Technique: Left: CT. Right: PSMA PET, same axial level, 18F-PSMA tracer. slice position z = -710 mm.
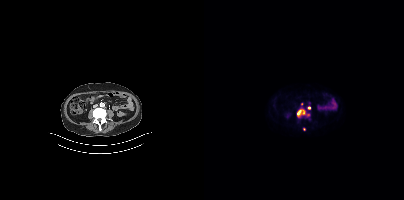
Findings: Coordinates are pixels of the whole 404×200 image, on the PET (right) panel. (showing 3 of 5 foci) PSMA-avid tumor lesion bounding box (x0, y0)-(x1, y1): (297, 110)-(301, 115). Small PSMA-avid foci (2 to 4 PET voxels across) near (center x, center y): (309, 108) / (303, 111).